- Paired axial CT (left) and PSMA PET (right), 18F-PSMA tracer
- acquired on GE Discovery 690
- PET matrix 256×256, 2.7 mm in-plane voxel size
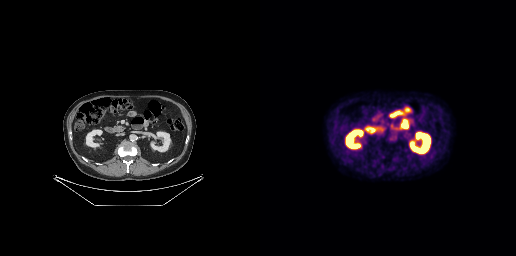
Findings: This slice has no annotated PSMA-avid lesion.